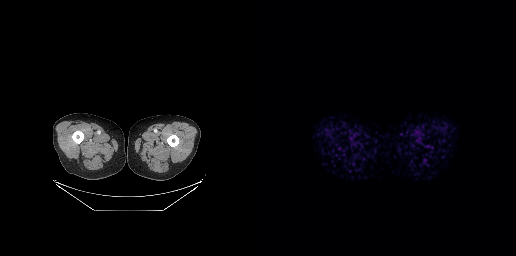
No tumor lesions annotated on this slice. Paired axial CT (left) and PSMA PET (right), 68Ga-PSMA tracer. Acquired on GE Discovery 690. PET matrix 256×256, 2.7 mm in-plane voxel size.